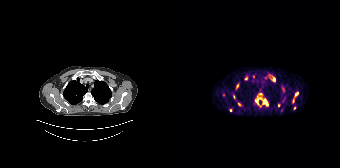
Paired axial CT (left) and PSMA PET (right), [68Ga]Ga-PSMA-11 tracer. Slice 152 of 195.
Coordinates are pixels of the whole 340×168 image, on the PET (right) panel. PSMA-avid tumor lesion bounding boxes (partial; 3 more foci not listed):
| # | x0 | y0 | x1 | y1 |
|---|---|---|---|---|
| 1 | 255 | 96 | 268 | 105 |
| 2 | 292 | 92 | 298 | 102 |
| 3 | 236 | 84 | 238 | 88 |
Small PSMA-avid foci (2 to 4 PET voxels across) near (center x, center y): (274, 79); (239, 104); (278, 105); (230, 110); (294, 108); (260, 93); (233, 97).